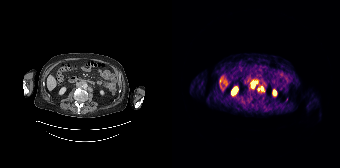
Findings: Coordinates are pixels of the whole 340×168 image, on the PET (right) panel. (showing 1 of 2 foci) PSMA-avid tumor lesion bounding box (x0,y0,x1,y1): [251,82,257,87].
Technique: Left: CT. Right: PSMA PET, same axial level, 68Ga tracer. acquired on Siemens Biograph 64-4R TruePoint. PET matrix 168×168, 4.1 mm in-plane voxel size.